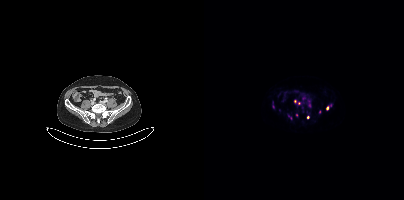
{"modality":"PSMA PET/CT","view":"axial","tracer":"68Ga","image_size":[404,200],"boxes_on":"pet_panel","coord_format":"x0,y0,x1,y1","partial":true,"lesion_bboxes":[[288,115,291,119]],"small_foci_centers":[[273,106],[295,101],[299,103],[327,108],[296,115],[319,111],[307,117],[309,105]]}